Paired axial CT (left) and PSMA PET (right), 18F tracer. Acquired on GE Discovery 690. PET matrix 256×256, 2.7 mm in-plane voxel size.
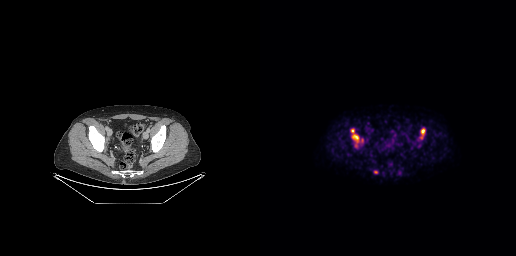
Coordinates are pixels of the whole 516×256 image, on the PET (right) panel. PSMA-avid tumor lesion bounding boxes (x0,y0,x1,y1): [350,129,363,147] [420,128,425,139].